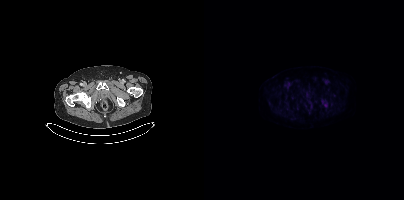
Negative for PSMA-avid disease on this slice. Two-panel axial: CT | PSMA PET, 18F tracer. PET matrix 200×200, 4.1 mm in-plane voxel size.